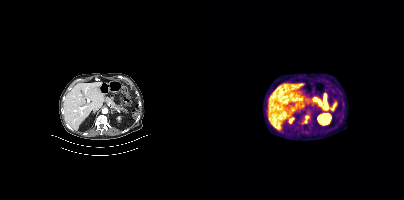
modality: PSMA PET/CT | tracer: 18F-PSMA | view: axial
Coordinates are pixels of the whole 404×200 image, on the PET (right) panel. PSMA-avid tumor lesion bounding box (x0,y0,x1,y1): [304,115,308,123].